modality: PSMA PET/CT | tracer: 18F-PSMA | view: axial
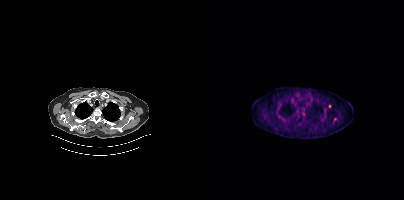
Coordinates are pixels of the whole 404×200 image, on the PET (right) panel. Small PSMA-avid focus (2 to 4 PET voxels across) near (center x, center y): (330, 106).